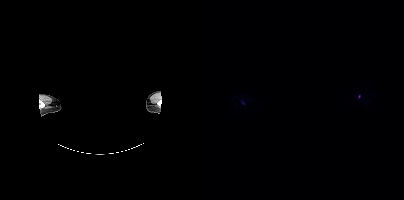
{"modality":"PSMA PET/CT","view":"axial","tracer":"18F-PSMA","image_size":[404,200],"boxes_on":"pet_panel","coord_format":"x0,y0,x1,y1","deidentification":"facial region redacted","lesion_bboxes":[[241,100,245,104]],"small_foci_centers":[[359,96]]}